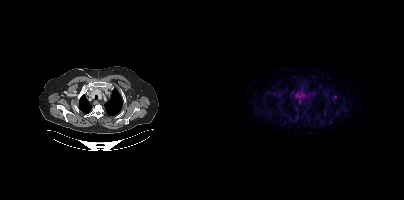
modality: PSMA PET/CT | tracer: 18F | view: axial
Coordinates are pixels of the whole 404×200 image, on the PET (right) panel. Small PSMA-avid focus (2 to 4 PET voxels across) near (center x, center y): (334, 97).